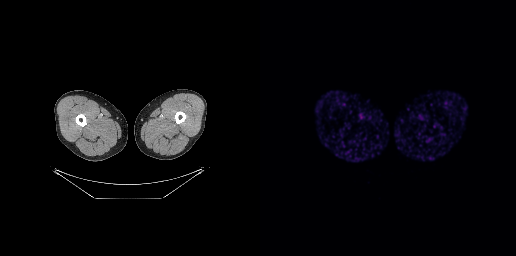
Two-panel axial: CT | PSMA PET, 68Ga-PSMA tracer. PET matrix 256×256, 2.7 mm in-plane voxel size. No PSMA-avid tumor lesions on this slice.